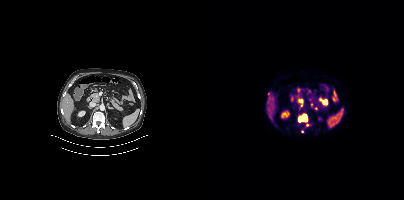
{"image_size":[404,200],"boxes_on":"pet_panel","coord_format":"x0,y0,x1,y1","partial":true,"lesion_bboxes":[[298,113,307,122]],"small_foci_centers":[[307,124]],"modality":"PSMA PET/CT","view":"axial","tracer":"18F"}